modality: PSMA PET/CT | tracer: [18F]PSMA-1007 | view: axial | PET matrix: 256×256
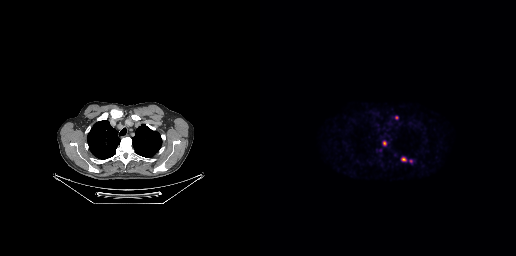
Coordinates are pixels of the whole 516×256 image, on the PET (right) panel. PSMA-avid tumor lesion bounding boxes (x0, y0)-(x1, y1): (401, 157)-(406, 161); (383, 141)-(386, 145). Small PSMA-avid foci (2 to 4 PET voxels across) near (center x, center y): (396, 117); (411, 161).